Technique: Paired axial CT (left) and PSMA PET (right), [18F]PSMA-1007 tracer. acquired on GE Discovery 690. slice position z = -524 mm.
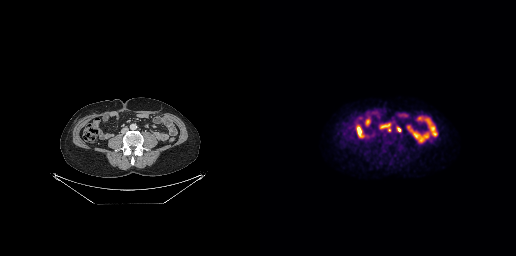
Findings: Coordinates are pixels of the whole 516×256 image, on the PET (right) panel. PSMA-avid tumor lesion bounding box (x0, y0)-(x1, y1): (380, 124)-(390, 131). Small PSMA-avid focus (2 to 4 PET voxels across) near (center x, center y): (398, 129).